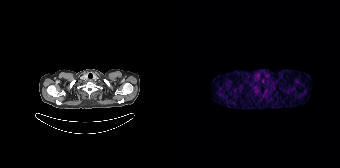
{"modality":"PSMA PET/CT","view":"axial","tracer":"68Ga","image_size":[340,168],"boxes_on":"pet_panel","coord_format":"x0,y0,x1,y1","psma_avid_lesions":false}